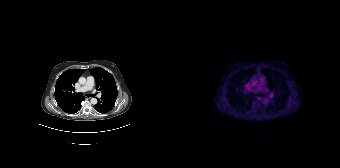
- Left: CT. Right: PSMA PET, same axial level, 68Ga-PSMA tracer
- slice 114 of 165
Findings: This slice has no annotated PSMA-avid lesion.